Technique: Paired axial CT (left) and PSMA PET (right), 18F-PSMA tracer. acquired on Siemens Biograph mCT Flow 20. PET matrix 200×200, 4.1 mm in-plane voxel size.
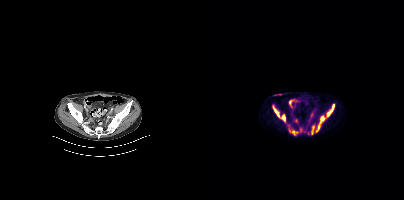
Findings: Coordinates are pixels of the whole 404×200 image, on the PET (right) panel. (showing 5 of 7 foci) PSMA-avid tumor lesion bounding boxes (x0, y0)-(x1, y1): (272, 104)-(286, 123); (327, 104)-(334, 116); (316, 116)-(325, 131). Small PSMA-avid foci (2 to 4 PET voxels across) near (center x, center y): (293, 132); (313, 127).